Technique: Two-panel axial: CT | PSMA PET, 18F tracer. PET matrix 200×200, 4.1 mm in-plane voxel size.
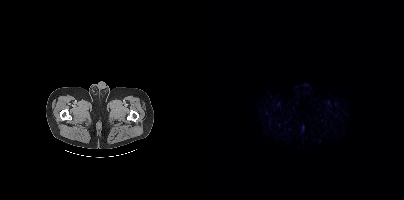
Findings: No tumor lesions annotated on this slice.